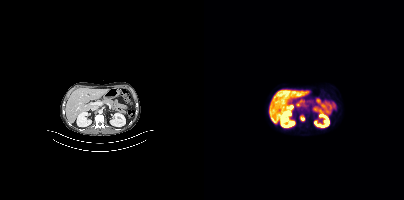
Paired axial CT (left) and PSMA PET (right), [18F]PSMA-1007 tracer. Slice 179 of 377.
Coordinates are pixels of the whole 404×200 image, on the PET (right) panel. PSMA-avid tumor lesion bounding boxes:
| # | x0 | y0 | x1 | y1 |
|---|---|---|---|---|
| 1 | 300 | 115 | 304 | 120 |